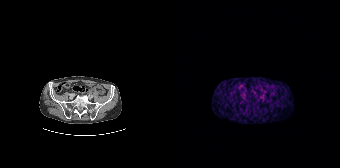
{"modality":"PSMA PET/CT","view":"axial","tracer":"68Ga","image_size":[340,168],"boxes_on":"pet_panel","coord_format":"x0,y0,x1,y1","psma_avid_lesions":false}